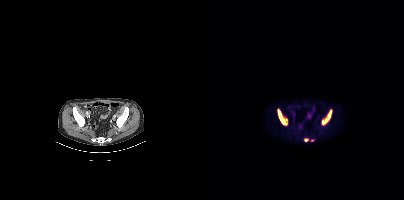
Technique: Two-panel axial: CT | PSMA PET, 18F tracer. slice 97 of 435.
Findings: Coordinates are pixels of the whole 404×200 image, on the PET (right) panel. PSMA-avid tumor lesion bounding boxes (x0,y0,x1,y1): [322,110,331,125]; [278,109,286,124]. Small PSMA-avid foci (2 to 4 PET voxels across) near (center x, center y): (306, 139); (312, 140).